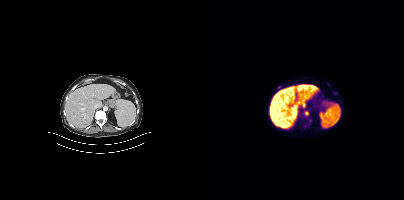
Left: CT. Right: PSMA PET, same axial level, 18F tracer. Slice position z = -1194 mm. PET matrix 200×200, 4.1 mm in-plane voxel size. Coordinates are pixels of the whole 404×200 image, on the PET (right) panel. PSMA-avid tumor lesion bounding boxes (x0, y0)-(x1, y1): (304, 112)-(308, 115) | (277, 86)-(281, 88). Small PSMA-avid focus (2 to 4 PET voxels across) near (center x, center y): (310, 120).